Left: CT. Right: PSMA PET, same axial level, [18F]PSMA-1007 tracer. Acquired on Siemens Biograph mCT Flow 20. PET matrix 200×200, 4.1 mm in-plane voxel size.
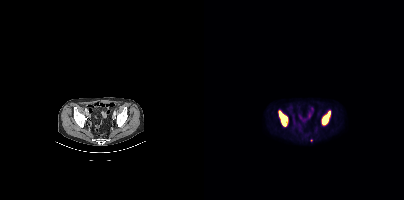
Coordinates are pixels of the whole 404×200 image, on the PET (right) panel. (showing 2 of 3 foci) PSMA-avid tumor lesion bounding boxes (x0, y0)-(x1, y1): (322, 111)-(330, 124) | (279, 111)-(287, 125).